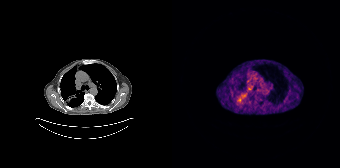
{"modality":"PSMA PET/CT","view":"axial","tracer":"68Ga","image_size":[340,168],"boxes_on":"pet_panel","coord_format":"x0,y0,x1,y1","lesion_bboxes":[[238,94,245,103]],"small_foci_centers":[[250,88]]}